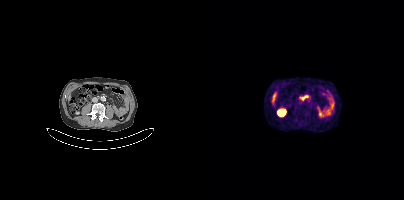
modality: PSMA PET/CT | tracer: 68Ga | view: axial | PET matrix: 200×200
Negative for PSMA-avid disease on this slice.